Head region blanked for anonymization (face removed). Paired axial CT (left) and PSMA PET (right), [18F]PSMA-1007 tracer. Slice 279 of 299. PET matrix 256×256, 2.7 mm in-plane voxel size.
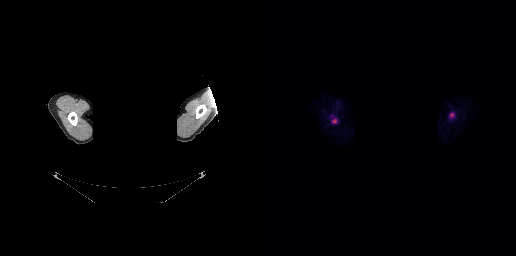
Coordinates are pixels of the whole 516×256 image, on the PET (right) panel. PSMA-avid tumor lesion bounding box (x1, y1, x2, y2): x1=449 y1=112 x2=454 y2=118. Small PSMA-avid focus (2 to 4 PET voxels across) near (center x, center y): (334, 120).